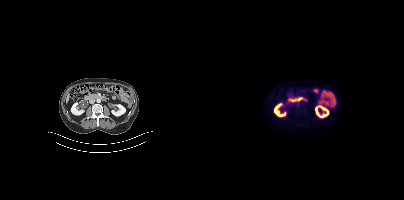
Negative for PSMA-avid disease on this slice.